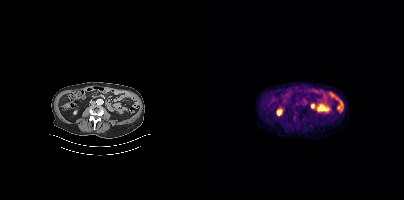
- Two-panel axial: CT | PSMA PET, 18F-PSMA tracer
- acquired on Siemens Biograph mCT Flow 20
- slice position z = -1358 mm
Findings: Negative for PSMA-avid disease on this slice.